modality: PSMA PET/CT | tracer: 68Ga-PSMA | view: axial | PET matrix: 168×168
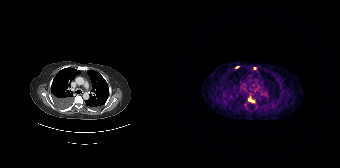
Coordinates are pixels of the whole 340×168 image, on the PET (right) panel. (showing 1 of 3 foci) PSMA-avid tumor lesion bounding box (x1, y1, x2, y2): x1=248 y1=97 x2=254 y2=102.